- Paired axial CT (left) and PSMA PET (right), 18F-PSMA tracer
- PET matrix 168×168, 4.1 mm in-plane voxel size
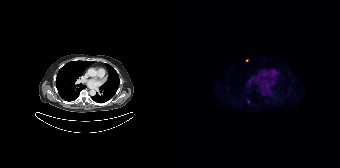
Findings: Coordinates are pixels of the whole 340×168 image, on the PET (right) panel. PSMA-avid tumor lesion bounding box (x1, y1, x2, y2): x1=247 y1=99 x2=249 y2=103. Small PSMA-avid focus (2 to 4 PET voxels across) near (center x, center y): (246, 60).